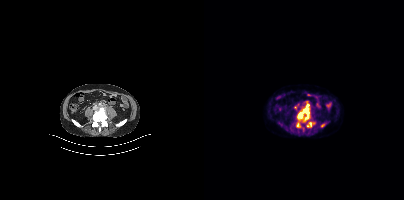
Technique: Paired axial CT (left) and PSMA PET (right), 18F-PSMA tracer.
Findings: Coordinates are pixels of the whole 404×200 image, on the PET (right) panel. (showing 5 of 6 foci) PSMA-avid tumor lesion bounding boxes (x0, y0)-(x1, y1): (297, 109)-(309, 120) | (309, 122)-(311, 126). Small PSMA-avid foci (2 to 4 PET voxels across) near (center x, center y): (297, 124) | (307, 106) | (307, 125).